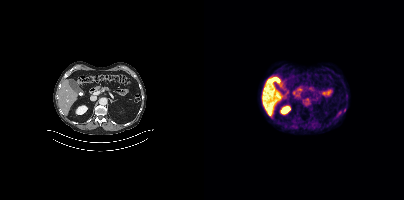
This slice has no annotated PSMA-avid lesion.
modality: PSMA PET/CT | tracer: 18F-PSMA | view: axial